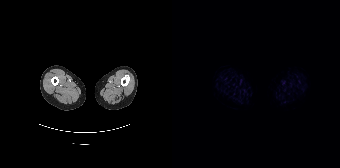
modality: PSMA PET/CT | tracer: [18F]PSMA-1007 | view: axial
This slice has no annotated PSMA-avid lesion.